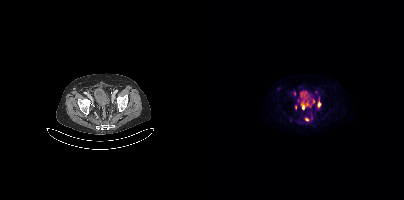
Coordinates are pixels of the whole 404×200 image, on the PET (right) panel. PSMA-avid tumor lesion bounding boxes (x1, y1, x2, y2): x1=317 y1=101 x2=321 y2=107; x1=300 y1=103 x2=304 y2=110; x1=312 y1=99 x2=314 y2=103; x1=295 y1=105 x2=296 y2=109. Small PSMA-avid foci (2 to 4 PET voxels across) near (center x, center y): (306, 119); (298, 100); (294, 93).